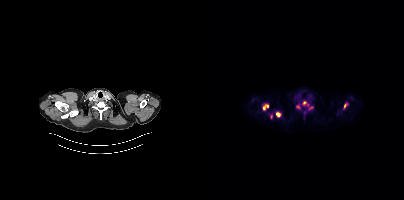
Coordinates are pixels of the whole 404×200 image, on the PET (right) panel. PSMA-avid tumor lesion bounding boxes (partial; 2 more foci not listed):
| # | x0 | y0 | x1 | y1 |
|---|---|---|---|---|
| 1 | 263 | 104 | 268 | 109 |
| 2 | 276 | 112 | 280 | 116 |
Small PSMA-avid foci (2 to 4 PET voxels across) near (center x, center y): (345, 105); (297, 107); (310, 108).
Two-panel axial: CT | PSMA PET, 18F tracer. Acquired on Siemens Biograph mCT Flow 20. Slice position z = -888 mm.